- Left: CT. Right: PSMA PET, same axial level, [18F]PSMA-1007 tracer
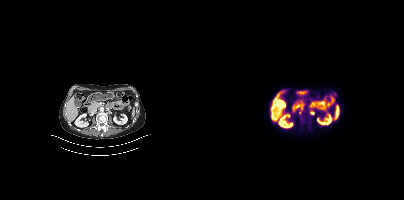
Findings: Coordinates are pixels of the whole 404×200 image, on the PET (right) panel. PSMA-avid tumor lesion bounding boxes (x0, y0)-(x1, y1): (299, 108)-(303, 114) | (310, 111)-(314, 114).